Left: CT. Right: PSMA PET, same axial level, [18F]PSMA-1007 tracer. Acquired on Siemens Biograph mCT Flow 20.
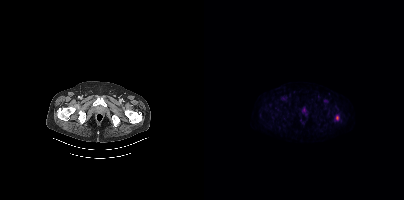
Coordinates are pixels of the whole 404×200 image, on the PET (right) panel. Small PSMA-avid focus (2 to 4 PET voxels across) near (center x, center y): (337, 118).